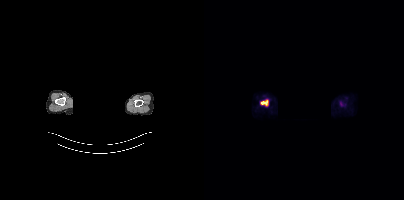
Technique: Paired axial CT (left) and PSMA PET (right), 18F tracer.
Note: A rectangle over the head was blacked out to remove identifiable facial features.
Findings: Coordinates are pixels of the whole 404×200 image, on the PET (right) panel. PSMA-avid tumor lesion bounding box (x0,y0,x1,y1): [260,99,268,106].